Left: CT. Right: PSMA PET, same axial level, 18F-PSMA tracer. Acquired on Siemens Biograph mCT Flow 20. Slice 21 of 452.
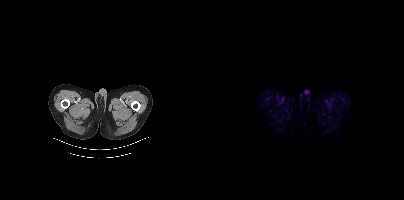
Negative for PSMA-avid disease on this slice.